Technique: Two-panel axial: CT | PSMA PET, [18F]PSMA-1007 tracer. acquired on Siemens Biograph mCT Flow 20. slice 190 of 450.
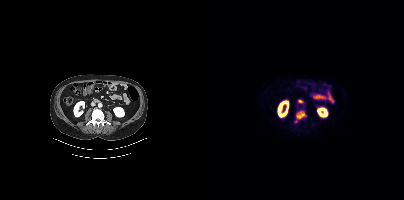
Findings: Coordinates are pixels of the whole 404×200 image, on the PET (right) panel. (showing 1 of 2 foci) PSMA-avid tumor lesion bounding box (x0,y0,x1,y1): [297,111,304,118].